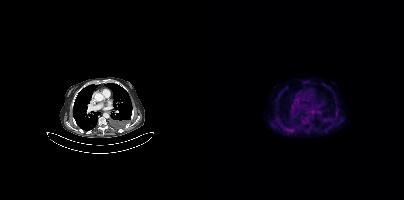
This slice has no annotated PSMA-avid lesion.
modality: PSMA PET/CT | tracer: 18F | view: axial | PET matrix: 200×200